modality: PSMA PET/CT | tracer: 18F-PSMA | view: axial | PET matrix: 200×200
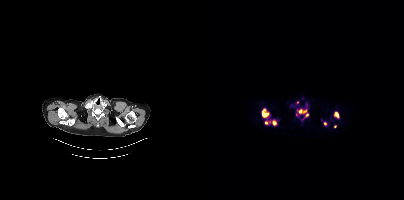
Coordinates are pixels of the whole 404×200 image, on the PET (right) panel. (showing 8 of 9 foci) PSMA-avid tumor lesion bounding boxes (x0,y0,x1,y1): [262,109,268,117] [298,109,306,113] [334,112,338,117] [272,120,276,125]. Small PSMA-avid foci (2 to 4 PET voxels across) near (center x, center y): (306, 114) (266, 122) (325, 123) (335, 126).